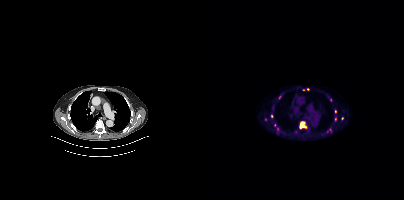
- Two-panel axial: CT | PSMA PET, 18F tracer
- acquired on Siemens Biograph mCT Flow 20
Findings: Coordinates are pixels of the whole 404×200 image, on the PET (right) panel. (showing 7 of 8 foci) PSMA-avid tumor lesion bounding box (x0,y0,x1,y1): [300,122,306,127]. Small PSMA-avid foci (2 to 4 PET voxels across) near (center x, center y): (308, 89); (271, 116); (335, 111); (335, 119); (303, 89); (342, 118).